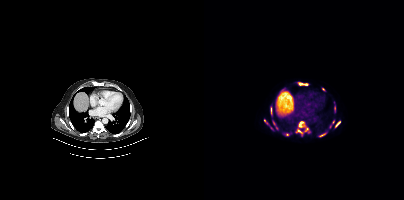
Coordinates are pixels of the whole 404×200 image, on the PET (right) panel. (showing 7 of 10 foci) PSMA-avid tumor lesion bounding boxes (x0,y0,x1,y1): [299,121,303,127], [335,121,340,127], [299,83,307,85], [319,133,325,136]. Small PSMA-avid foci (2 to 4 PET voxels across) near (center x, center y): (299, 131), (333, 121), (307, 128).